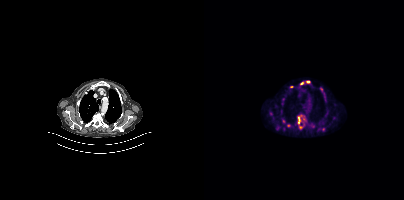
{"modality":"PSMA PET/CT","view":"axial","tracer":"[18F]PSMA-1007","image_size":[404,200],"boxes_on":"pet_panel","coord_format":"x0,y0,x1,y1","lesion_bboxes":[[297,114,306,128],[300,80,310,85],[321,89,326,101]],"small_foci_centers":[[313,126],[323,129],[291,86],[283,121],[288,125]]}